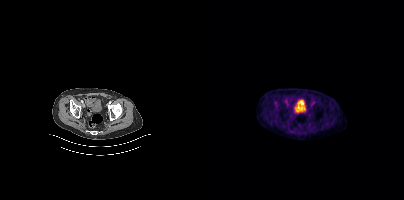
This slice has no annotated PSMA-avid lesion. Left: CT. Right: PSMA PET, same axial level, 18F-PSMA tracer. Acquired on Siemens Biograph mCT Flow 20.